Two-panel axial: CT | PSMA PET, [68Ga]Ga-PSMA-11 tracer. Slice position z = -264 mm. PET matrix 168×168, 4.1 mm in-plane voxel size.
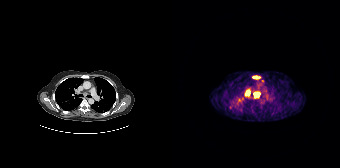
Coordinates are pixels of the whole 340×168 image, on the PET (right) panel. (showing 4 of 5 foci) PSMA-avid tumor lesion bounding boxes (x1, y1, x2, y2): x1=253 y1=91 x2=260 y2=98 / x1=245 y1=89 x2=250 y2=96 / x1=252 y1=75 x2=260 y2=79. Small PSMA-avid focus (2 to 4 PET voxels across) near (center x, center y): (239, 99).